modality: PSMA PET/CT | tracer: 18F | view: axial
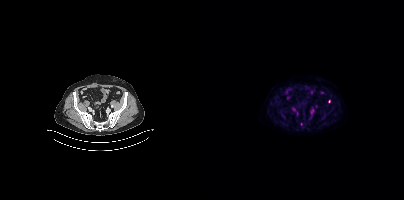
Coordinates are pixels of the whole 404×200 image, on the PET (right) panel. Small PSMA-avid foci (2 to 4 PET voxels across) near (center x, center y): (329, 101) (323, 117).